Two-panel axial: CT | PSMA PET, 18F-PSMA tracer. Slice position z = -1042 mm.
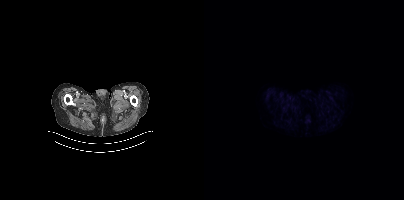
No tumor lesions annotated on this slice.